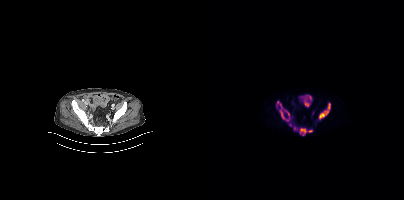
Technique: Paired axial CT (left) and PSMA PET (right), 18F tracer. PET matrix 200×200, 4.1 mm in-plane voxel size.
Findings: Coordinates are pixels of the whole 404×200 image, on the PET (right) panel. (showing 6 of 8 foci) PSMA-avid tumor lesion bounding boxes (x1, y1, x2, y2): x1=319 y1=103 x2=330 y2=119 / x1=300 y1=128 x2=312 y2=135 / x1=280 y1=110 x2=288 y2=120 / x1=285 y1=110 x2=289 y2=116 / x1=280 y1=103 x2=282 y2=108. Small PSMA-avid focus (2 to 4 PET voxels across) near (center x, center y): (277, 102).